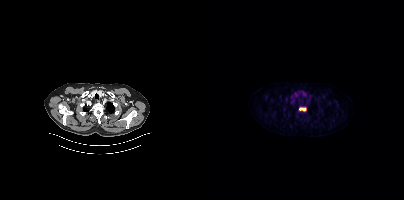
Coordinates are pixels of the whole 404×200 image, on the PET (right) panel. PSMA-avid tumor lesion bounding box (x0, y0)-(x1, y1): (299, 107)-(306, 111).